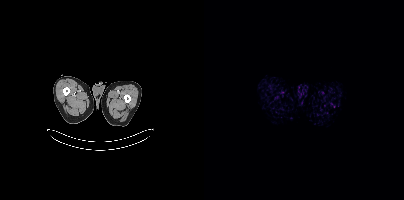
This slice has no annotated PSMA-avid lesion. Left: CT. Right: PSMA PET, same axial level, 18F-PSMA tracer. Acquired on Siemens Biograph mCT Flow 20. Slice position z = -1572 mm. PET matrix 200×200, 4.1 mm in-plane voxel size.